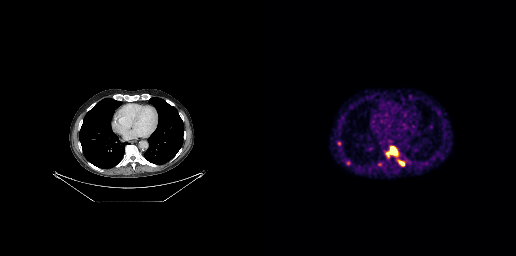
Coordinates are pixels of the whole 516×256 image, on the PET (right) panel. PSMA-avid tumor lesion bounding boxes:
| # | x0 | y0 | x1 | y1 |
|---|---|---|---|---|
| 1 | 386 | 147 | 397 | 157 |
| 2 | 398 | 160 | 404 | 165 |
Small PSMA-avid foci (2 to 4 PET voxels across) near (center x, center y): (347, 162); (339, 143).
Paired axial CT (left) and PSMA PET (right), 68Ga-PSMA tracer. Slice position z = -524 mm.